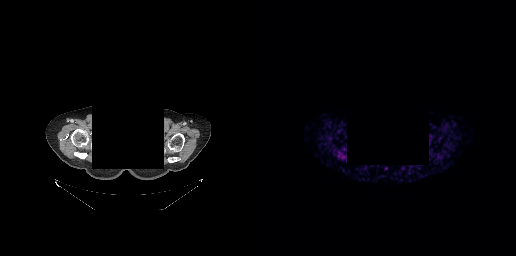
This slice has no annotated PSMA-avid lesion.
redaction: privacy mask over head | modality: PSMA PET/CT | tracer: 68Ga-PSMA | view: axial